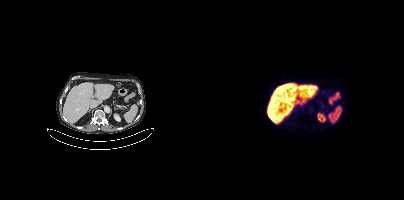
modality: PSMA PET/CT | tracer: 18F | view: axial
No tumor lesions annotated on this slice.